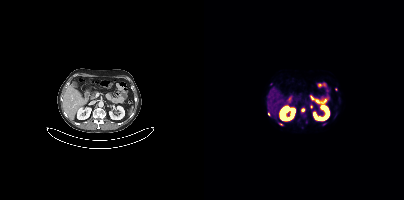
Coordinates are pixels of the whole 404×200 image, on the PET (right) panel. Small PSMA-avid foci (2 to 4 PET voxels across) near (center x, center y): (280, 124); (303, 110); (268, 114); (324, 124); (335, 89); (298, 120).